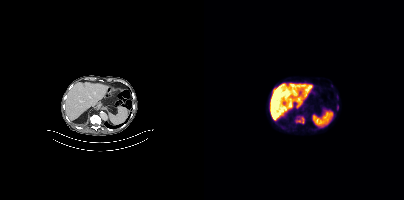
Coordinates are pixels of the whole 404×200 image, on the PET (right) panel. (showing 2 of 3 foci) PSMA-avid tumor lesion bounding box (x1, y1, x2, y2): x1=296 y1=117 x2=304 y2=123. Small PSMA-avid focus (2 to 4 PET voxels across) near (center x, center y): (337, 107).